Left: CT. Right: PSMA PET, same axial level, 18F-PSMA tracer.
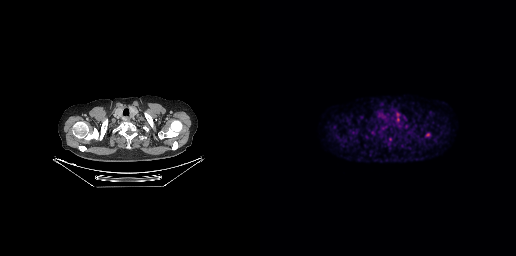
Coordinates are pixels of the whole 516×256 image, on the PET (right) panel. Small PSMA-avid focus (2 to 4 PET voxels across) near (center x, center y): (427, 134).